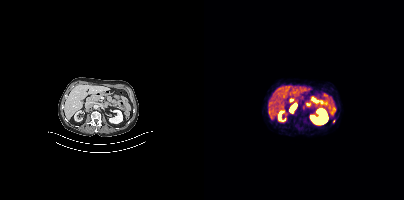
Left: CT. Right: PSMA PET, same axial level, [68Ga]Ga-PSMA-11 tracer. Slice position z = -1206 mm. Coordinates are pixels of the whole 404×200 image, on the PET (right) panel. PSMA-avid tumor lesion bounding box (x1, y1, x2, y2): x1=290 y1=104 x2=296 y2=111. Small PSMA-avid focus (2 to 4 PET voxels across) near (center x, center y): (333, 121).